Two-panel axial: CT | PSMA PET, 18F tracer. Slice 188 of 263.
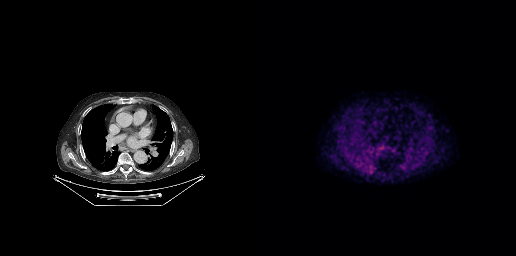
Negative for PSMA-avid disease on this slice.